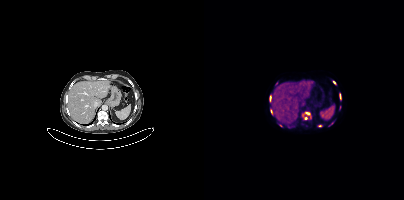
Left: CT. Right: PSMA PET, same axial level, 18F tracer. Coordinates are pixels of the whole 404×200 image, on the PET (right) panel. (showing 9 of 11 foci) PSMA-avid tumor lesion bounding boxes (x0, y0)-(x1, y1): (302, 112)-(311, 119); (270, 96)-(271, 101). Small PSMA-avid foci (2 to 4 PET voxels across) near (center x, center y): (334, 82); (319, 125); (271, 111); (339, 107); (280, 125); (276, 83); (331, 123).